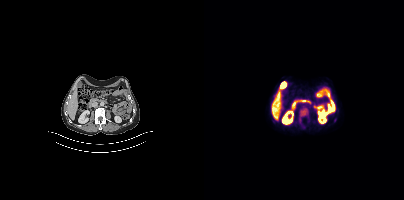
Coordinates are pixels of the whole 404×200 image, on the PET (right) panel. PSMA-avid tumor lesion bounding box (x0, y0)-(x1, y1): (301, 109)-(306, 115).